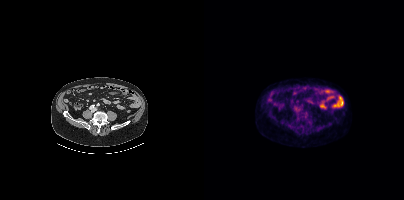
No tumor lesions annotated on this slice.